Technique: Left: CT. Right: PSMA PET, same axial level, [18F]PSMA-1007 tracer. PET matrix 200×200, 4.1 mm in-plane voxel size.
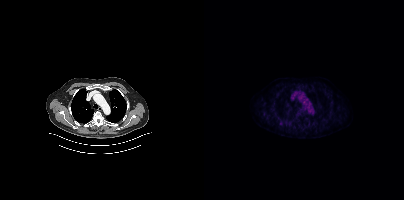
Findings: Negative for PSMA-avid disease on this slice.